- Left: CT. Right: PSMA PET, same axial level, 18F-PSMA tracer
- acquired on Siemens Biograph mCT Flow 20
- slice 201 of 435
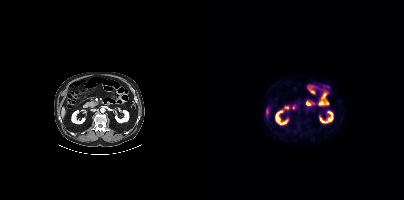
Findings: Negative for PSMA-avid disease on this slice.